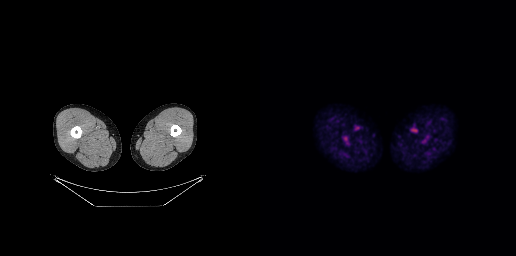
No PSMA-avid tumor lesions on this slice.
modality: PSMA PET/CT | tracer: 18F | view: axial | PET matrix: 256×256